Paired axial CT (left) and PSMA PET (right), [18F]PSMA-1007 tracer.
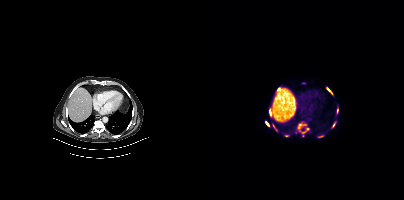
Coordinates are pixels of the whole 404×200 image, on the PET (right) panel. (showing 8 of 12 foci) PSMA-avid tumor lesion bounding boxes (x1, y1, x2, y2): x1=265 y1=121 x2=269 y2=126 / x1=327 y1=88 x2=332 y2=93 / x1=298 y1=124 x2=301 y2=128 / x1=332 y1=122 x2=335 y2=127 / x1=270 y1=111 x2=271 y2=115. Small PSMA-avid foci (2 to 4 PET voxels across) near (center x, center y): (278, 89) / (320, 136) / (307, 128).